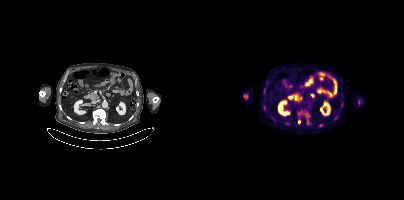
modality: PSMA PET/CT | tracer: 18F-PSMA | view: axial
Coordinates are pixels of the whole 404×200 image, on the PET (right) panel. (showing 3 of 8 foci) Small PSMA-avid foci (2 to 4 PET voxels across) near (center x, center y): (299, 121) | (320, 125) | (264, 90).